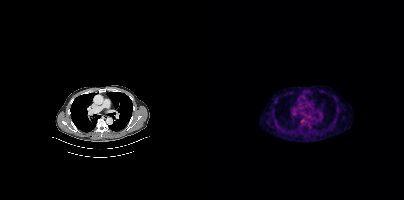
Paired axial CT (left) and PSMA PET (right), 18F tracer. Acquired on Siemens Biograph mCT Flow 20. Coordinates are pixels of the whole 404×200 image, on the PET (right) panel. PSMA-avid tumor lesion bounding box (x1, y1, x2, y2): x1=300 y1=118 x2=305 y2=122.